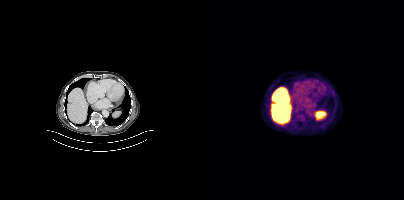
This slice has no annotated PSMA-avid lesion.